Left: CT. Right: PSMA PET, same axial level, 18F tracer. Acquired on Siemens Biograph mCT Flow 20. Slice position z = -322 mm.
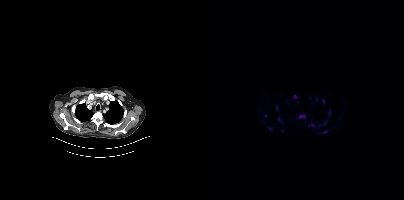
Coordinates are pixels of the whole 404×200 image, on the PET (right) panel. PSMA-avid tumor lesion bounding boxes (partial; 6 more foci not listed):
| # | x0 | y0 | x1 | y1 |
|---|---|---|---|---|
| 1 | 297 | 113 | 306 | 120 |
| 2 | 323 | 99 | 324 | 103 |
Small PSMA-avid foci (2 to 4 PET voxels across) near (center x, center y): (294, 96); (325, 131); (279, 119); (324, 123); (269, 128).